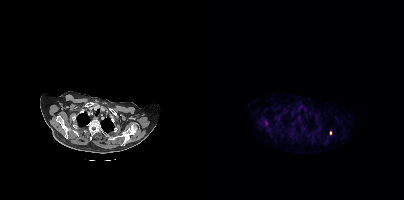
{"modality":"PSMA PET/CT","view":"axial","tracer":"18F","image_size":[404,200],"boxes_on":"pet_panel","coord_format":"x0,y0,x1,y1","lesion_bboxes":[],"small_foci_centers":[[330,132]]}